Paired axial CT (left) and PSMA PET (right), 68Ga tracer. Acquired on Siemens Biograph 64-4R TruePoint.
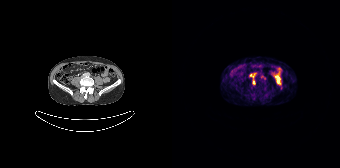
Coordinates are pixels of the whole 340×168 image, on the PET (right) panel. PSMA-avid tumor lesion bounding boxes (partial; 1 more focus not listed):
| # | x0 | y0 | x1 | y1 |
|---|---|---|---|---|
| 1 | 252 | 80 | 255 | 84 |
Small PSMA-avid focus (2 to 4 PET voxels across) near (center x, center y): (261, 76).